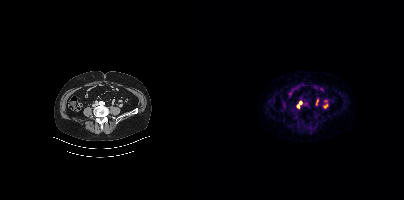
Coordinates are pixels of the whole 404×200 image, on the PET (right) panel. Small PSMA-avid foci (2 to 4 PET voxels across) near (center x, center y): (298, 106), (300, 102). Two-panel axial: CT | PSMA PET, 18F-PSMA tracer. PET matrix 200×200, 4.1 mm in-plane voxel size.